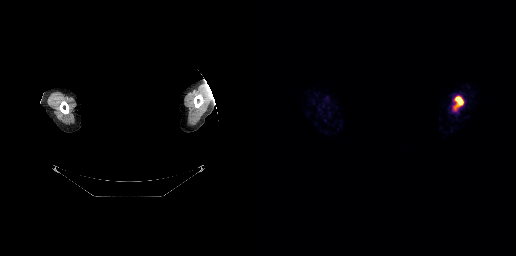
modality: PSMA PET/CT | tracer: [68Ga]Ga-PSMA-11 | view: axial | de-identification: face masked with black rectangle
Coordinates are pixels of the whole 516×256 image, on the PET (right) panel. PSMA-avid tumor lesion bounding box (x1, y1, x2, y2): x1=454 y1=96 x2=463 y2=109.